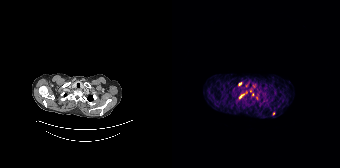
- Left: CT. Right: PSMA PET, same axial level, [68Ga]Ga-PSMA-11 tracer
- slice position z = -384 mm
Findings: Coordinates are pixels of the whole 340×168 image, on the PET (right) panel. (showing 3 of 4 foci) PSMA-avid tumor lesion bounding box (x1, y1, x2, y2): x1=239 y1=94 x2=243 y2=98. Small PSMA-avid foci (2 to 4 PET voxels across) near (center x, center y): (273, 113); (240, 83).